Left: CT. Right: PSMA PET, same axial level, 18F-PSMA tracer. PET matrix 256×256, 2.7 mm in-plane voxel size.
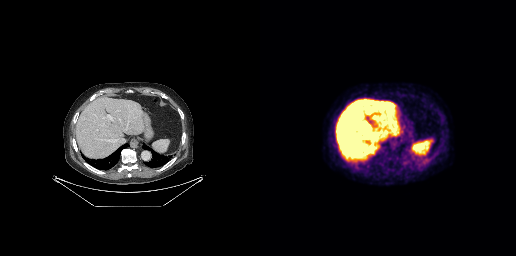
This slice has no annotated PSMA-avid lesion.